modality: PSMA PET/CT | tracer: 18F | view: axial | PET matrix: 200×200
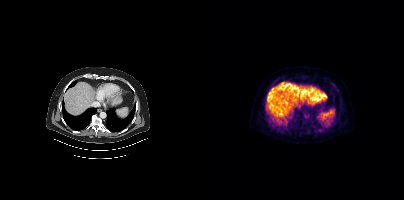
No PSMA-avid tumor lesions on this slice.